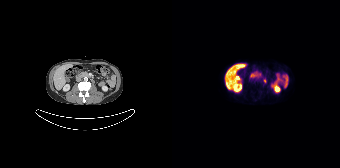
Negative for PSMA-avid disease on this slice.